The face region was removed for patient privacy by blanking a rectangle over the head. Two-panel axial: CT | PSMA PET, [18F]PSMA-1007 tracer. Slice 383 of 425.
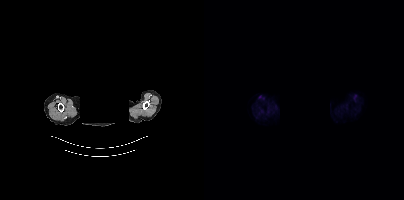
No PSMA-avid tumor lesions on this slice.